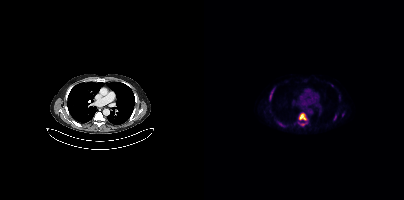
Paired axial CT (left) and PSMA PET (right), 18F-PSMA tracer. Coordinates are pixels of the whole 404×200 image, on the PET (right) panel. PSMA-avid tumor lesion bounding boxes (x1, y1, x2, y2): x1=299 y1=113 x2=307 y2=120 / x1=277 y1=121 x2=285 y2=127 / x1=270 y1=90 x2=273 y2=99 / x1=298 y1=122 x2=304 y2=125. Small PSMA-avid foci (2 to 4 PET voxels across) near (center x, center y): (343, 114) / (332, 85) / (334, 117).